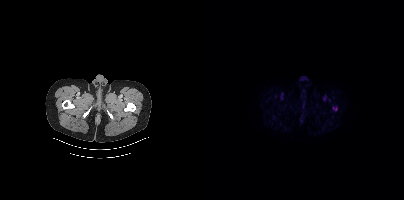
modality: PSMA PET/CT | tracer: 18F-PSMA | view: axial | PET matrix: 200×200
Coordinates are pixels of the whole 404×200 image, on the PET (right) panel. PSMA-avid tumor lesion bounding box (x0, y0)-(x1, y1): (333, 107)-(337, 110).